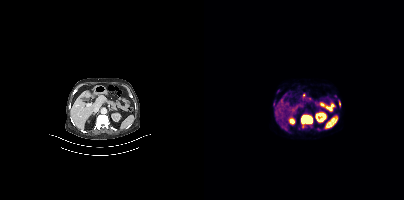
Technique: Left: CT. Right: PSMA PET, same axial level, 68Ga tracer. slice 212 of 397. PET matrix 200×200, 4.1 mm in-plane voxel size.
Findings: Coordinates are pixels of the whole 404×200 image, on the PET (right) panel. (showing 4 of 6 foci) PSMA-avid tumor lesion bounding box (x0,y0,x1,y1): [301,115,312,128]. Small PSMA-avid foci (2 to 4 PET voxels across) near (center x, center y): (319, 129), (339, 101), (339, 105).